Two-panel axial: CT | PSMA PET, 18F tracer. Acquired on Siemens Biograph mCT Flow 20. PET matrix 200×200, 4.1 mm in-plane voxel size.
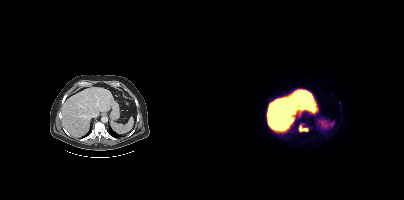
Coordinates are pixels of the whole 404×200 image, on the PET (right) panel. (showing 1 of 2 foci) PSMA-avid tumor lesion bounding box (x0, y0)-(x1, y1): (299, 125)-(308, 131).